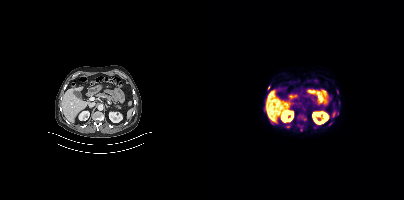
modality: PSMA PET/CT | tracer: [18F]PSMA-1007 | view: axial | PET matrix: 200×200
Coordinates are pixels of the whole 404×200 image, on the PET (right) panel. (showing 1 of 3 foci) Small PSMA-avid focus (2 to 4 PET voxels across) near (center x, center y): (268, 87).